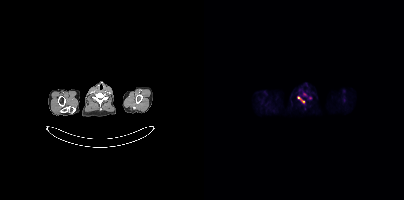
- Paired axial CT (left) and PSMA PET (right), 18F-PSMA tracer
- acquired on Siemens Biograph mCT Flow 20
- slice 345 of 403
Findings: Coordinates are pixels of the whole 404×200 image, on the PET (right) panel. PSMA-avid tumor lesion bounding box (x0, y0)-(x1, y1): (297, 96)-(305, 103). Small PSMA-avid foci (2 to 4 PET voxels across) near (center x, center y): (304, 94) / (310, 97).